Two-panel axial: CT | PSMA PET, [68Ga]Ga-PSMA-11 tracer. Slice 45 of 195.
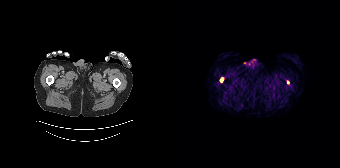
Coordinates are pixels of the whole 340×168 image, on the PET (right) panel. PSMA-avid tumor lesion bounding boxes (partial; 1 more focus not listed):
| # | x0 | y0 | x1 | y1 |
|---|---|---|---|---|
| 1 | 220 | 78 | 223 | 82 |